Technique: Paired axial CT (left) and PSMA PET (right), [68Ga]Ga-PSMA-11 tracer. acquired on Siemens Biograph 64-4R TruePoint. PET matrix 168×168, 4.1 mm in-plane voxel size.
Note: Any black rectangle over the head is a privacy mask, not anatomy.
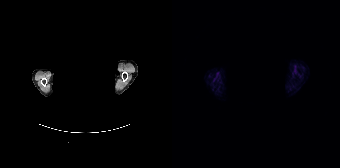
Findings: This slice has no annotated PSMA-avid lesion.